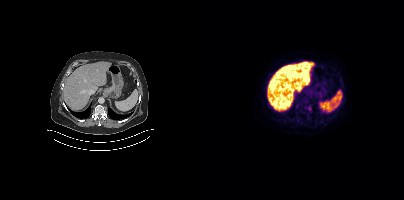
Findings: Coordinates are pixels of the whole 404×200 image, on the PET (right) panel. PSMA-avid tumor lesion bounding box (x0, y0)-(x1, y1): (305, 106)-(311, 110).
Technique: Left: CT. Right: PSMA PET, same axial level, 18F-PSMA tracer.